- Paired axial CT (left) and PSMA PET (right), 18F-PSMA tracer
- PET matrix 200×200, 4.1 mm in-plane voxel size
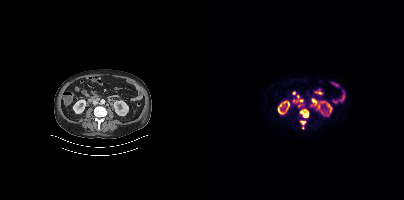
Findings: Coordinates are pixels of the whole 404×200 image, on the PET (right) panel. (showing 5 of 8 foci) PSMA-avid tumor lesion bounding boxes (x0,y0,x1,y1): [300,111,308,117]; [300,121,305,124]. Small PSMA-avid foci (2 to 4 PET voxels across) near (center x, center y): (313, 100); (301, 100); (302, 127).